Two-panel axial: CT | PSMA PET, 18F-PSMA tracer. Acquired on Siemens Biograph mCT Flow 20. PET matrix 200×200, 4.1 mm in-plane voxel size.
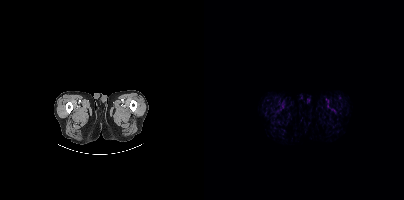
No tumor lesions annotated on this slice.